Left: CT. Right: PSMA PET, same axial level, 18F tracer.
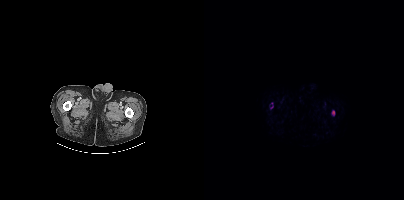
Coordinates are pixels of the whole 404×200 image, on the PET (right) panel. PSMA-avid tumor lesion bounding boxes (partial; 1 more focus not listed):
| # | x0 | y0 | x1 | y1 |
|---|---|---|---|---|
| 1 | 331 | 110 | 335 | 115 |
Small PSMA-avid focus (2 to 4 PET voxels across) near (center x, center y): (271, 107).